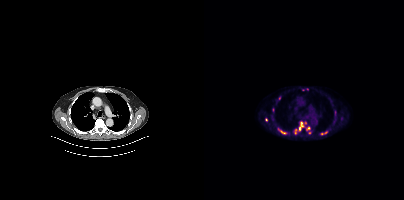
Findings: Coordinates are pixels of the whole 404×200 image, on the PET (right) panel. (showing 3 of 6 foci) PSMA-avid tumor lesion bounding box (x0,y0,x1,y1): [278,129,286,134]. Small PSMA-avid foci (2 to 4 PET voxels across) near (center x, center y): (266, 119); (299, 128).
Technique: Two-panel axial: CT | PSMA PET, 18F tracer.